modality: PSMA PET/CT | tracer: 68Ga | view: axial | PET matrix: 200×200
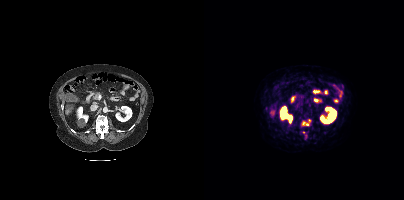
Coordinates are pixels of the whole 404×200 image, on the PET (right) panel. (showing 2 of 3 foci) PSMA-avid tumor lesion bounding box (x0,y0,x1,y1): [302,119,310,126]. Small PSMA-avid focus (2 to 4 PET voxels across) near (center x, center y): (303, 132).